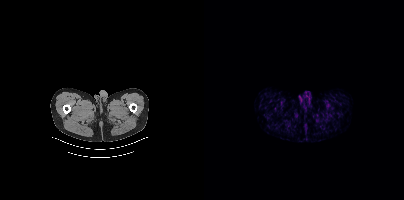
This slice has no annotated PSMA-avid lesion.
modality: PSMA PET/CT | tracer: [68Ga]Ga-PSMA-11 | view: axial | PET matrix: 200×200